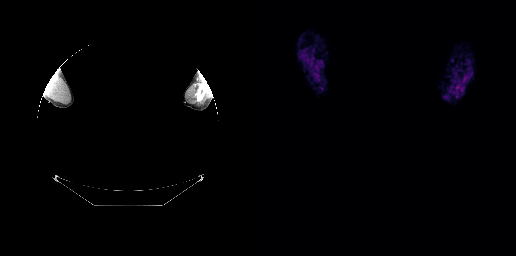
No tumor lesions annotated on this slice. Paired axial CT (left) and PSMA PET (right), 18F tracer. A rectangle over the head was blacked out to remove identifiable facial features.